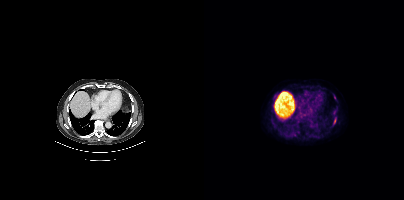
Findings: Coordinates are pixels of the whole 404×200 image, on the PET (right) panel. PSMA-avid tumor lesion bounding box (x1, y1, x2, y2): x1=333 y1=117 x2=336 y2=124. Small PSMA-avid focus (2 to 4 PET voxels across) near (center x, center y): (334, 97).
Technique: Paired axial CT (left) and PSMA PET (right), 18F-PSMA tracer. PET matrix 200×200, 4.1 mm in-plane voxel size.